Two-panel axial: CT | PSMA PET, [18F]PSMA-1007 tracer.
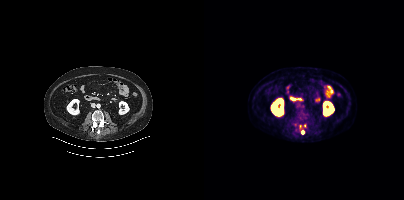
Coordinates are pixels of the whole 404×200 image, on the PET (right) panel. (showing 1 of 3 foci) Small PSMA-avid focus (2 to 4 PET voxels across) near (center x, center y): (302, 132).